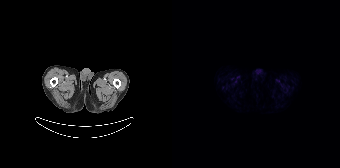
Findings: This slice has no annotated PSMA-avid lesion.
- Two-panel axial: CT | PSMA PET, 18F-PSMA tracer
- PET matrix 168×168, 4.1 mm in-plane voxel size